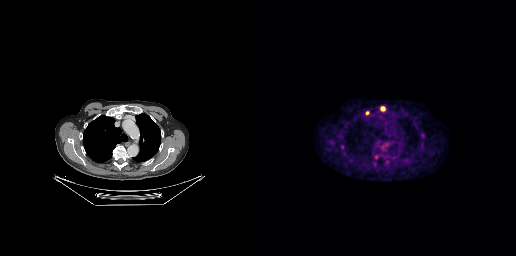
Coordinates are pixels of the whole 516×256 image, on the PET (right) panel. PSMA-avid tumor lesion bounding boxes:
| # | x0 | y0 | x1 | y1 |
|---|---|---|---|---|
| 1 | 365 | 111 | 369 | 115 |
| 2 | 341 | 145 | 344 | 149 |
| 3 | 381 | 145 | 383 | 149 |
Small PSMA-avid foci (2 to 4 PET voxels across) near (center x, center y): (382, 108); (387, 161).
Paired axial CT (left) and PSMA PET (right), 18F-PSMA tracer. PET matrix 256×256, 2.7 mm in-plane voxel size.